modality: PSMA PET/CT | tracer: [18F]PSMA-1007 | view: axial | PET matrix: 256×256
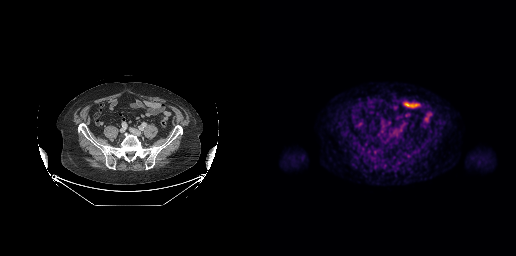
This slice has no annotated PSMA-avid lesion.